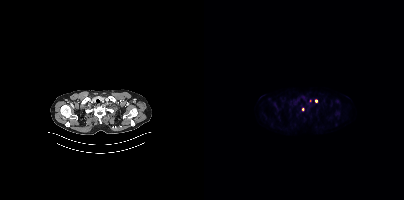
Only PSMA-avid lesion pieces thinner than 2 PET voxels on this slice (not listed).